Paired axial CT (left) and PSMA PET (right), 18F-PSMA tracer. Slice position z = -842 mm. PET matrix 200×200, 4.1 mm in-plane voxel size.
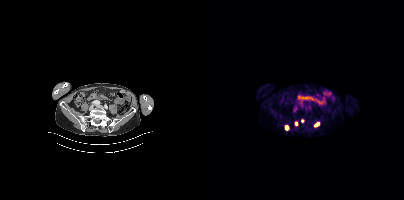
Coordinates are pixels of the whole 404×200 image, on the PET (right) panel. PSMA-avid tumor lesion bounding boxes:
| # | x0 | y0 | x1 | y1 |
|---|---|---|---|---|
| 1 | 284 | 125 | 289 | 130 |
| 2 | 314 | 122 | 319 | 126 |
| 3 | 294 | 121 | 298 | 125 |
Small PSMA-avid focus (2 to 4 PET voxels across) near (center x, center y): (302, 120).